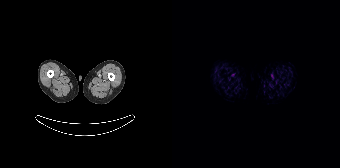
This slice has no annotated PSMA-avid lesion.